- Two-panel axial: CT | PSMA PET, [18F]PSMA-1007 tracer
- acquired on Siemens Biograph mCT Flow 20
- slice position z = -524 mm
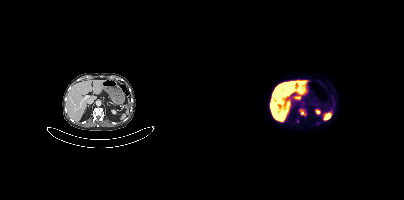
Findings: Coordinates are pixels of the whole 404×200 image, on the PET (right) panel. PSMA-avid tumor lesion bounding box (x0,y0,x1,y1): [300,110,305,115].